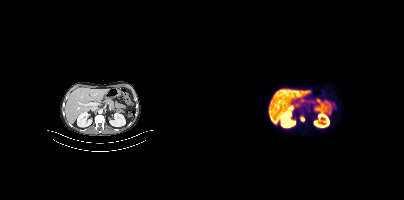
{"modality":"PSMA PET/CT","view":"axial","tracer":"18F-PSMA","image_size":[404,200],"boxes_on":"pet_panel","coord_format":"x0,y0,x1,y1","lesion_bboxes":[[300,116,304,121]]}